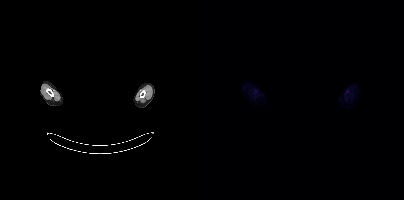
Findings: No PSMA-avid tumor lesions on this slice.
Technique: Two-panel axial: CT | PSMA PET, 18F-PSMA tracer. slice 409 of 425.
Note: Facial anatomy redacted by setting a rectangular region of the head to black.